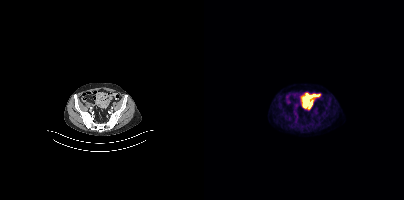
{"modality":"PSMA PET/CT","view":"axial","tracer":"18F","image_size":[404,200],"boxes_on":"pet_panel","coord_format":"x0,y0,x1,y1","psma_avid_lesions":false}